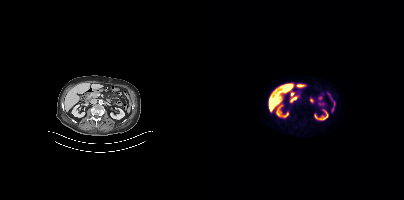
Findings: Negative for PSMA-avid disease on this slice.
- Paired axial CT (left) and PSMA PET (right), 18F tracer
- acquired on Siemens Biograph mCT Flow 20
- slice 169 of 383
- PET matrix 200×200, 4.1 mm in-plane voxel size